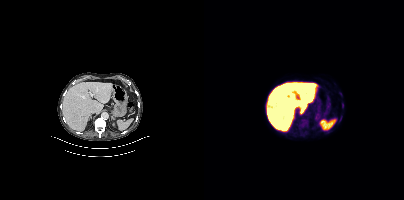
Coordinates are pixels of the whole 404×200 image, on the PET (right) panel. (showing 2 of 3 foci) PSMA-avid tumor lesion bounding box (x0, y0)-(x1, y1): (342, 103)-(343, 107). Small PSMA-avid focus (2 to 4 PET voxels across) near (center x, center y): (340, 94). Paired axial CT (left) and PSMA PET (right), 18F tracer. PET matrix 200×200, 4.1 mm in-plane voxel size.